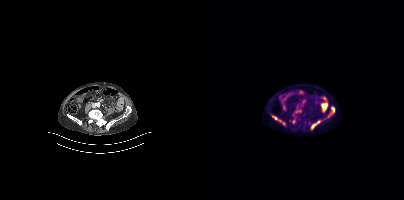
Coordinates are pixels of the whole 404×200 image, on the PET (right) panel. (showing 2 of 3 foci) PSMA-avid tumor lesion bounding box (x0, y0)-(x1, y1): (272, 116)-(277, 119). Small PSMA-avid focus (2 to 4 PET voxels across) near (center x, center y): (299, 110). Paired axial CT (left) and PSMA PET (right), [18F]PSMA-1007 tracer. PET matrix 200×200, 4.1 mm in-plane voxel size.